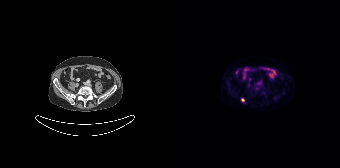
{"modality":"PSMA PET/CT","view":"axial","tracer":"18F","image_size":[340,168],"boxes_on":"pet_panel","coord_format":"x0,y0,x1,y1","lesion_bboxes":[],"small_foci_centers":[[242,99]]}